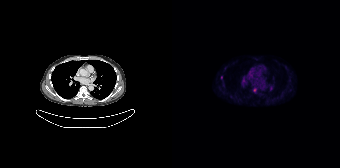
Two-panel axial: CT | PSMA PET, [18F]PSMA-1007 tracer. PET matrix 168×168, 4.1 mm in-plane voxel size. Coordinates are pixels of the whole 340×168 image, on the PET (right) panel. Small PSMA-avid foci (2 to 4 PET voxels across) near (center x, center y): (254, 89); (221, 77).